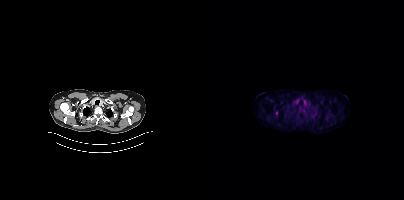
modality: PSMA PET/CT | tracer: 18F-PSMA | view: axial | PET matrix: 200×200
Coordinates are pixels of the whole 404×200 image, on the PET (right) panel. PSMA-avid tumor lesion bounding box (x0,y0,x1,y1): [275,111,278,115].